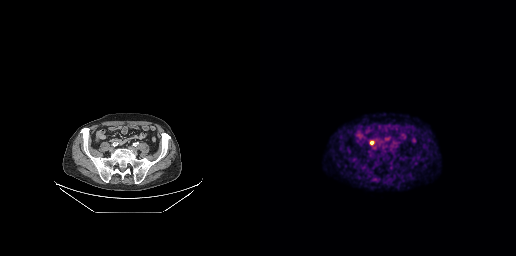
{"modality":"PSMA PET/CT","view":"axial","tracer":"68Ga","image_size":[516,256],"boxes_on":"pet_panel","coord_format":"x0,y0,x1,y1","lesion_bboxes":[[370,140,374,145]]}